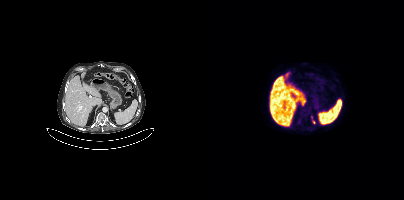
Coordinates are pixels of the whole 404×200 image, on the PET (right) panel. (showing 1 of 2 foci) Small PSMA-avid focus (2 to 4 PET voxels across) near (center x, center y): (314, 122). Left: CT. Right: PSMA PET, same axial level, [18F]PSMA-1007 tracer. PET matrix 200×200, 4.1 mm in-plane voxel size.